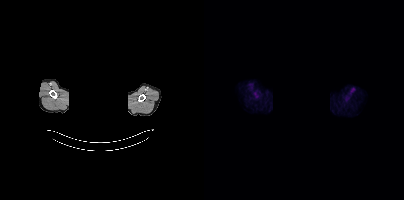
{"modality":"PSMA PET/CT","view":"axial","tracer":"18F-PSMA","image_size":[404,200],"boxes_on":"pet_panel","coord_format":"x0,y0,x1,y1","de-identification":"face masked with black rectangle","psma_avid_lesions":false}